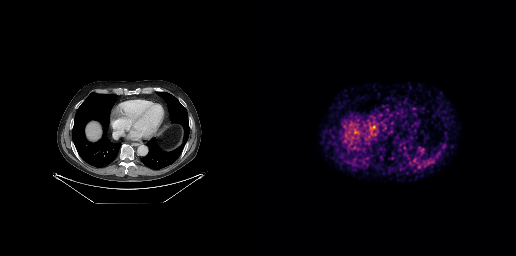
No tumor lesions annotated on this slice.